- Left: CT. Right: PSMA PET, same axial level, 18F tracer
- acquired on Siemens Biograph mCT Flow 20
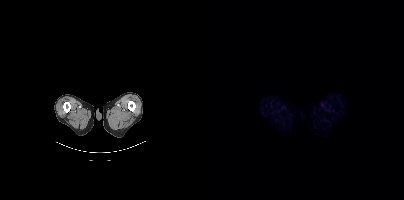
Findings: This slice has no annotated PSMA-avid lesion.